De-identified by setting a box covering the face to black before release.
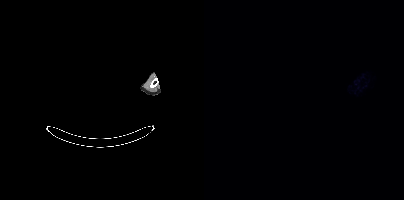
This slice has no annotated PSMA-avid lesion.